Left: CT. Right: PSMA PET, same axial level, 68Ga-PSMA tracer. Acquired on GE Discovery 690.
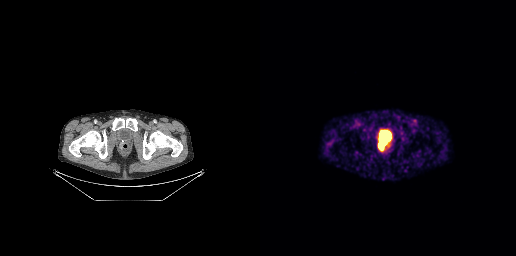
Coordinates are pixels of the whole 516×256 image, on the PET (right) panel. PSMA-avid tumor lesion bounding boxes:
| # | x0 | y0 | x1 | y1 |
|---|---|---|---|---|
| 1 | 378 | 140 | 387 | 150 |